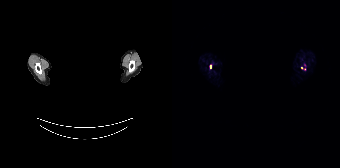
Coordinates are pixels of the whole 340×168 image, on the PET (right) panel. (showing 1 of 2 foci) Small PSMA-avid focus (2 to 4 PET voxels across) near (center x, center y): (210, 66). Paired axial CT (left) and PSMA PET (right), [68Ga]Ga-PSMA-11 tracer. PET matrix 168×168, 4.1 mm in-plane voxel size. Face de-identified by blanking a block of the head.